modality: PSMA PET/CT | tracer: 18F | view: axial | PET matrix: 200×200
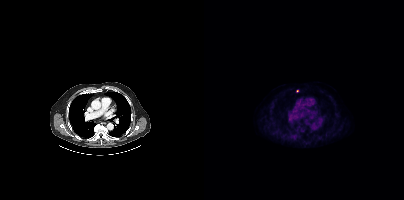
Coordinates are pixels of the whole 404×200 image, on the PET (right) panel. Small PSMA-avid focus (2 to 4 PET voxels across) near (center x, center y): (297, 90).